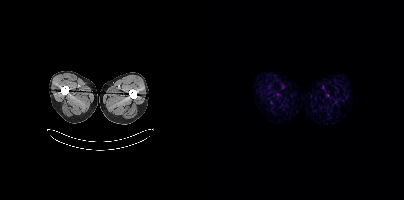
Negative for PSMA-avid disease on this slice.